modality: PSMA PET/CT | tracer: 18F-PSMA | view: axial
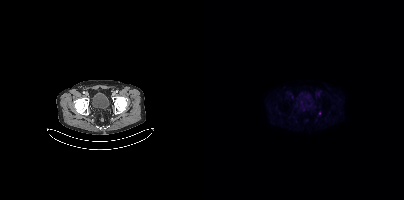
Coordinates are pixels of the whole 404×200 image, on the PET (right) panel. Small PSMA-avid focus (2 to 4 PET voxels across) near (center x, center y): (319, 113).